Two-panel axial: CT | PSMA PET, [18F]PSMA-1007 tracer. PET matrix 200×200, 4.1 mm in-plane voxel size. A rectangle over the head was blacked out to remove identifiable facial features.
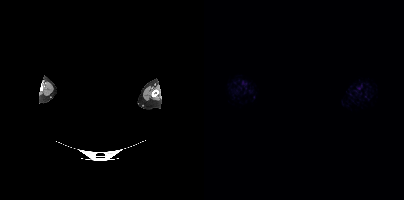
No tumor lesions annotated on this slice.